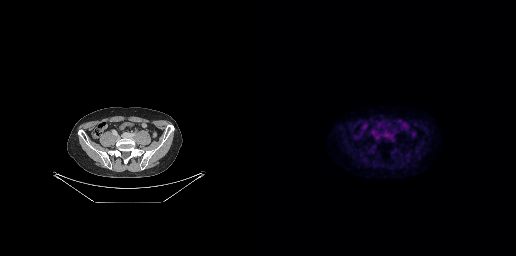
Technique: Two-panel axial: CT | PSMA PET, [18F]PSMA-1007 tracer. acquired on GE Discovery 690. PET matrix 256×256, 2.7 mm in-plane voxel size.
Findings: Only PSMA-avid lesion pieces thinner than 2 PET voxels on this slice (not listed).